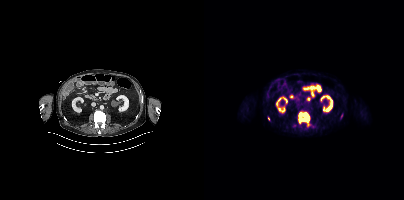
Coordinates are pixels of the whole 404×200 image, on the PET (right) panel. (showing 3 of 4 foci) PSMA-avid tumor lesion bounding box (x0,y0,x1,y1): [298,112,309,123]. Small PSMA-avid foci (2 to 4 PET voxels across) near (center x, center y): (341, 115); (268, 118).